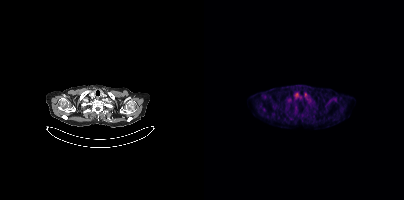
- Paired axial CT (left) and PSMA PET (right), 18F tracer
- acquired on Siemens Biograph mCT Flow 20
- PET matrix 200×200, 4.1 mm in-plane voxel size
Findings: Negative for PSMA-avid disease on this slice.